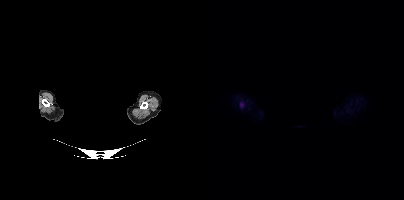
modality: PSMA PET/CT | tracer: [18F]PSMA-1007 | view: axial | PET matrix: 200×200 | deidentification: privacy mask over head
Coordinates are pixels of the whole 404×200 image, on the PET (right) panel. PSMA-avid tumor lesion bounding box (x0,y0,x1,y1): [240,102,244,107].